Technique: Two-panel axial: CT | PSMA PET, 18F-PSMA tracer.
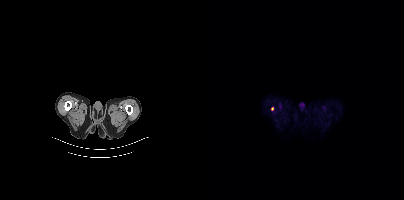
Findings: Coordinates are pixels of the whole 404×200 image, on the PET (right) panel. Small PSMA-avid focus (2 to 4 PET voxels across) near (center x, center y): (272, 108).